Technique: Two-panel axial: CT | PSMA PET, [68Ga]Ga-PSMA-11 tracer. acquired on Siemens Biograph 64-4R TruePoint. slice 52 of 195.
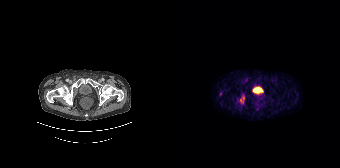
Findings: Coordinates are pixels of the whole 340×168 image, on the PET (right) panel. Small PSMA-avid foci (2 to 4 PET voxels across) near (center x, center y): (241, 100) (243, 98) (220, 93).